Left: CT. Right: PSMA PET, same axial level, [18F]PSMA-1007 tracer. PET matrix 200×200, 4.1 mm in-plane voxel size.
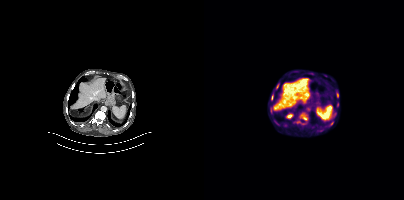
Coordinates are pixels of the whole 404×200 image, on the PET (right) panel. (showing 3 of 4 foci) PSMA-avid tumor lesion bounding box (x1, y1, x2, y2): x1=301 y1=115 x2=305 y2=119. Small PSMA-avid foci (2 to 4 PET voxels across) near (center x, center y): (332, 123); (272, 95).